- Left: CT. Right: PSMA PET, same axial level, 18F-PSMA tracer
- slice position z = -1266 mm
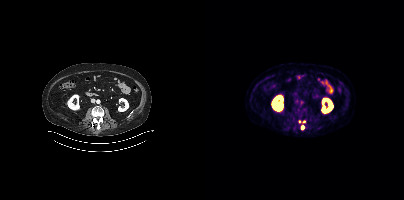
Findings: Coordinates are pixels of the whole 404×200 image, on the PET (right) panel. Small PSMA-avid foci (2 to 4 PET voxels across) near (center x, center y): (303, 121); (299, 121); (302, 127).